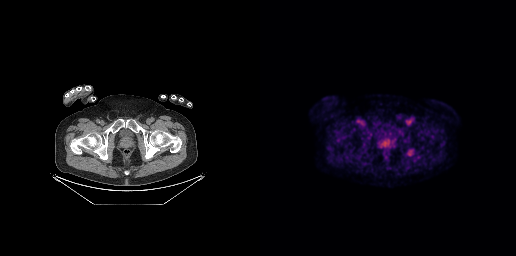
Coordinates are pixels of the whole 516×256 image, on the PET (right) panel. PSMA-avid tumor lesion bounding box (x1, y1, x2, y2): x1=407 y1=149 x2=413 y2=156.